- Two-panel axial: CT | PSMA PET, [68Ga]Ga-PSMA-11 tracer
- slice 2 of 444
- PET matrix 200×200, 4.1 mm in-plane voxel size
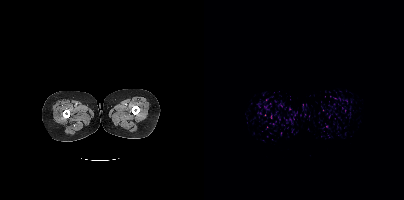
Findings: This slice has no annotated PSMA-avid lesion.